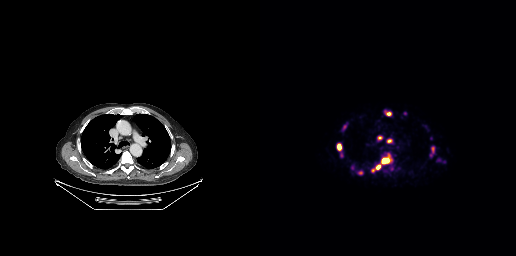
Coordinates are pixels of the whole 516×256 image, on the PET (right) panel. (showing 6 of 8 foci) PSMA-avid tumor lesion bounding boxes (x0, y0)-(x1, y1): (382, 158)-(389, 162); (337, 144)-(341, 150); (387, 139)-(392, 143); (377, 136)-(382, 140); (386, 112)-(391, 115); (376, 165)-(380, 169).